- Paired axial CT (left) and PSMA PET (right), [18F]PSMA-1007 tracer
- slice position z = -1292 mm
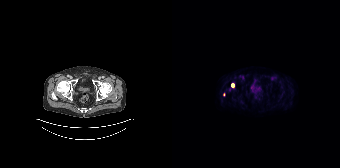
Findings: Coordinates are pixels of the whole 340×168 image, on the PET (right) panel. PSMA-avid tumor lesion bounding box (x0,y0,x1,y1): [231,83,234,87]. Small PSMA-avid focus (2 to 4 PET voxels across) near (center x, center y): (223, 94).